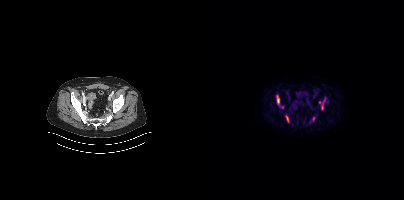
modality: PSMA PET/CT | tracer: 18F-PSMA | view: axial
Coordinates are pixels of the whole 404×200 image, on the PET (right) panel. (showing 5 of 7 foci) PSMA-avid tumor lesion bounding boxes (x0, y0)-(x1, y1): (277, 95)-(279, 103); (286, 116)-(288, 121); (322, 105)-(323, 109). Small PSMA-avid foci (2 to 4 PET voxels across) near (center x, center y): (319, 102); (313, 118).